modality: PSMA PET/CT | tracer: [18F]PSMA-1007 | view: axial | PET matrix: 200×200
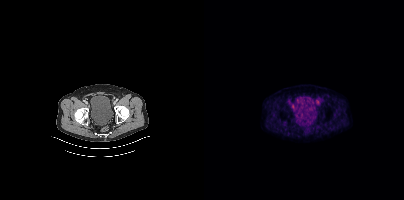
Coordinates are pixels of the whole 404×200 image, on the PET (right) panel. Small PSMA-avid focus (2 to 4 PET voxels across) near (center x, center y): (317, 101).